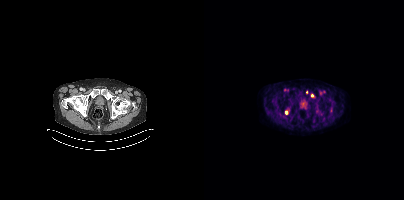
Coordinates are pixels of the whole 404×200 image, on the PET (right) panel. Small PSMA-avid foci (2 to 4 PET voxels across) near (center x, center y): (286, 112); (312, 95); (306, 92).